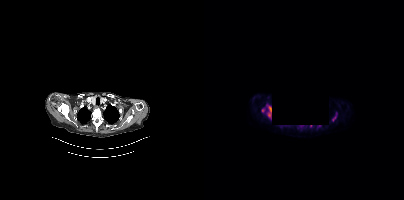
{"image_size":[404,200],"boxes_on":"pet_panel","coord_format":"x0,y0,x1,y1","partial":true,"lesion_bboxes":[[266,104,271,119],[262,108,264,112],[332,116,336,121]],"small_foci_centers":[[319,126],[311,126]],"modality":"PSMA PET/CT","view":"axial","tracer":"[18F]PSMA-1007","redaction":"rectangular block set to black"}